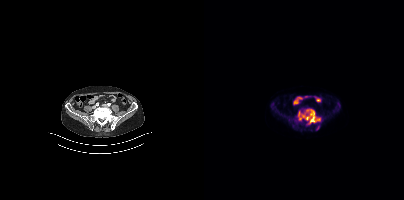
Coordinates are pixels of the whole 404×200 image, on the PET (right) panel. (showing 4 of 5 foci) PSMA-avid tumor lesion bounding boxes (x0, y0)-(x1, y1): (297, 109)-(320, 124) / (337, 102)-(340, 106). Small PSMA-avid foci (2 to 4 PET voxels across) near (center x, center y): (318, 127) / (296, 123).